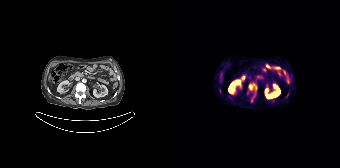
modality: PSMA PET/CT | tracer: 68Ga-PSMA | view: axial
Coordinates are pixels of the whole 340×168 image, on the PET (right) panel. (showing 2 of 3 foci) PSMA-avid tumor lesion bounding boxes (x1, y1, x2, y2): x1=248 y1=83 x2=257 y2=101; x1=286 y1=93 x2=289 y2=97.